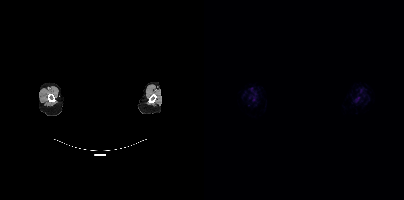
deidentification: head region blanked (face removed) | modality: PSMA PET/CT | tracer: 18F-PSMA | view: axial | PET matrix: 200×200
Coordinates are pixels of the whole 404×200 image, on the PET (right) panel. PSMA-avid tumor lesion bounding box (x0,y0,x1,y1): [355,99,359,102]. Small PSMA-avid focus (2 to 4 PET voxels across) near (center x, center y): (254, 99).